- Two-panel axial: CT | PSMA PET, 18F tracer
- acquired on Siemens Biograph mCT Flow 20
- PET matrix 200×200, 4.1 mm in-plane voxel size
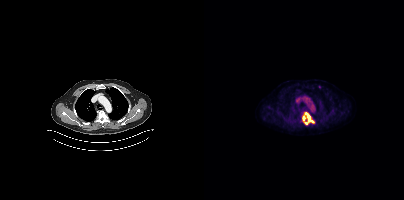
Findings: Coordinates are pixels of the whole 404×200 image, on the PET (right) panel. PSMA-avid tumor lesion bounding box (x0,y0,x1,y1): [302,112,314,124]. Small PSMA-avid focus (2 to 4 PET voxels across) near (center x, center y): (319, 85).